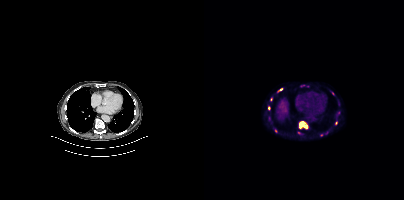
Coordinates are pixels of the whole 404×200 image, on the PET (right) panel. (showing 5 of 6 foci) PSMA-avid tumor lesion bounding boxes (x0,y0,x1,y1): [299,121,307,128], [278,88,282,91]. Small PSMA-avid foci (2 to 4 PET voxels across) near (center x, center y): (268, 108), (336, 123), (271, 99).